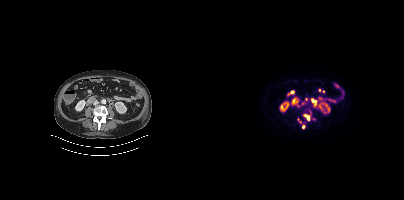
Two-panel axial: CT | PSMA PET, 18F-PSMA tracer. Slice 173 of 444. PET matrix 200×200, 4.1 mm in-plane voxel size.
Coordinates are pixels of the whole 404×200 image, on the PET (right) panel. PSMA-avid tumor lesion bounding boxes (partial; 1 more focus not listed):
| # | x0 | y0 | x1 | y1 |
|---|---|---|---|---|
| 1 | 304 | 115 | 309 | 120 |
Small PSMA-avid foci (2 to 4 PET voxels across) near (center x, center y): (303, 126); (312, 99).